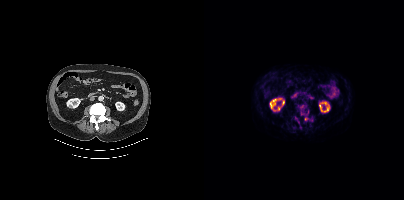
- Paired axial CT (left) and PSMA PET (right), 18F-PSMA tracer
- acquired on Siemens Biograph mCT Flow 20
- PET matrix 200×200, 4.1 mm in-plane voxel size
Findings: Coordinates are pixels of the whole 404×200 image, on the PET (right) panel. (showing 1 of 2 foci) Small PSMA-avid focus (2 to 4 PET voxels across) near (center x, center y): (305, 119).